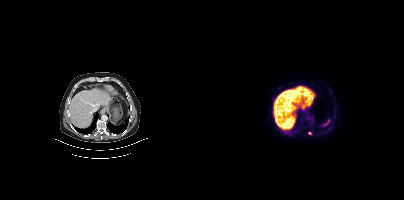
{"modality":"PSMA PET/CT","view":"axial","tracer":"18F-PSMA","image_size":[404,200],"boxes_on":"pet_panel","coord_format":"x0,y0,x1,y1","partial":true,"lesion_bboxes":[]}